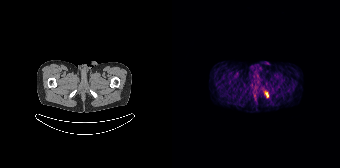
{"image_size":[340,168],"boxes_on":"pet_panel","coord_format":"x0,y0,x1,y1","lesion_bboxes":[],"small_foci_centers":[[267,94]],"modality":"PSMA PET/CT","view":"axial","tracer":"68Ga"}